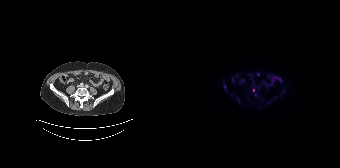
{"modality":"PSMA PET/CT","view":"axial","tracer":"18F-PSMA","image_size":[340,168],"boxes_on":"pet_panel","coord_format":"x0,y0,x1,y1","lesion_bboxes":[],"small_foci_centers":[[253,90]]}